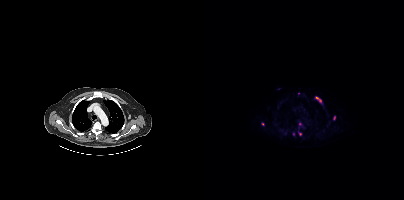
Technique: Paired axial CT (left) and PSMA PET (right), 18F tracer. slice position z = -478 mm.
Findings: Coordinates are pixels of the whole 404×200 image, on the PET (right) panel. PSMA-avid tumor lesion bounding box (x0,y0,x1,y1): [316,97,321,102]. Small PSMA-avid foci (2 to 4 PET voxels across) near (center x, center y): (334, 117), (300, 134), (262, 124), (300, 123), (298, 93), (293, 133).